Left: CT. Right: PSMA PET, same axial level, 18F-PSMA tracer. PET matrix 200×200, 4.1 mm in-plane voxel size.
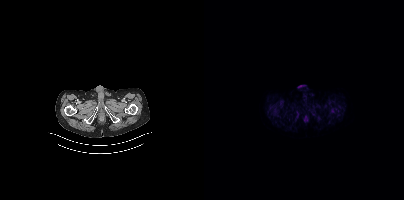
No tumor lesions annotated on this slice.